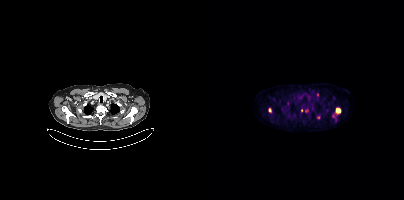
Findings: Coordinates are pixels of the whole 404×200 image, on the PET (right) panel. (showing 8 of 9 foci) PSMA-avid tumor lesion bounding boxes (x0, y0)-(x1, y1): (334, 108)-(340, 114); (268, 108)-(271, 112). Small PSMA-avid foci (2 to 4 PET voxels across) near (center x, center y): (317, 94); (302, 110); (306, 111); (333, 116); (318, 117); (287, 103).
- Two-panel axial: CT | PSMA PET, [18F]PSMA-1007 tracer
- acquired on Siemens Biograph mCT Flow 20
- PET matrix 200×200, 4.1 mm in-plane voxel size